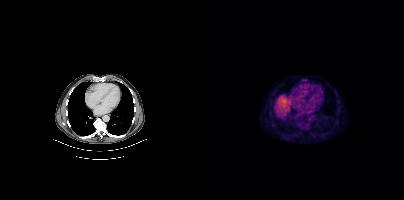
Technique: Paired axial CT (left) and PSMA PET (right), 18F tracer. slice 269 of 423.
Findings: Only PSMA-avid lesion pieces thinner than 2 PET voxels on this slice (not listed).